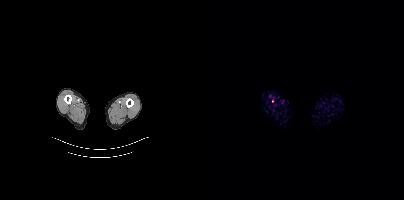
modality: PSMA PET/CT | tracer: [18F]PSMA-1007 | view: axial | PET matrix: 200×200
Coordinates are pixels of the whole 404×200 image, on the PET (right) panel. Small PSMA-avid focus (2 to 4 PET voxels across) near (center x, center y): (272, 101).